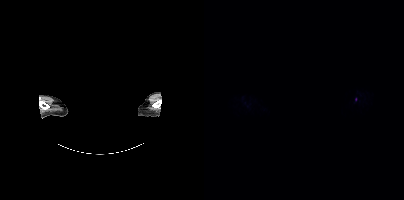
Coordinates are pixels of the whole 404×200 image, on the PET (right) panel. Small PSMA-avid focus (2 to 4 PET voxels across) near (center x, center y): (355, 99).
The face region was removed for patient privacy by blanking a rectangle over the head.